Paired axial CT (left) and PSMA PET (right), 18F tracer. Acquired on Siemens Biograph mCT Flow 20. PET matrix 200×200, 4.1 mm in-plane voxel size.
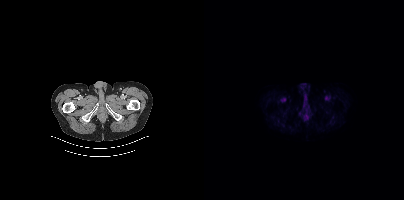
No PSMA-avid tumor lesions on this slice.